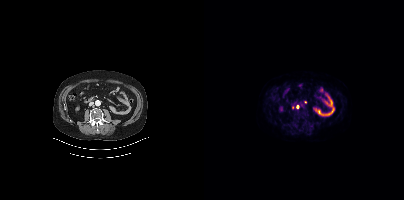
Left: CT. Right: PSMA PET, same axial level, 18F tracer. Slice 178 of 452. Coordinates are pixels of the whole 404×200 image, on the PET (right) panel. Small PSMA-avid foci (2 to 4 PET voxels across) near (center x, center y): (305, 102) | (292, 107) | (297, 106).